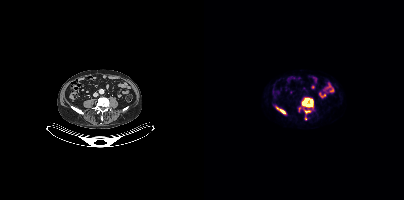
Coordinates are pixels of the whole 404×200 image, on the PET (right) panel. (showing 3 of 4 foci) PSMA-avid tumor lesion bounding boxes (x1, y1, x2, y2): x1=302 y1=98 x2=312 y2=106 / x1=276 y1=107 x2=285 y2=113 / x1=304 y1=110 x2=310 y2=113.
modality: PSMA PET/CT | tracer: 18F | view: axial